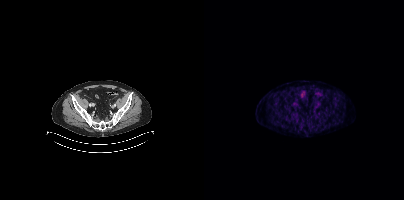
This slice has no annotated PSMA-avid lesion. Left: CT. Right: PSMA PET, same axial level, 68Ga tracer. PET matrix 200×200, 4.1 mm in-plane voxel size.